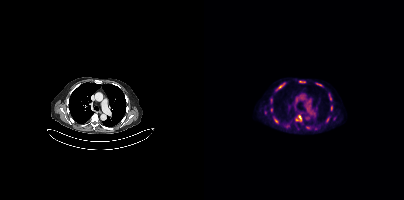
{"modality":"PSMA PET/CT","view":"axial","tracer":"[18F]PSMA-1007","image_size":[404,200],"boxes_on":"pet_panel","coord_format":"x0,y0,x1,y1","partial":true,"lesion_bboxes":[[296,115,301,121],[278,83,285,89],[299,81,305,82],[274,118,278,122],[316,83,321,85]],"small_foci_centers":[[331,108],[271,109],[327,119],[329,95]]}